Left: CT. Right: PSMA PET, same axial level, 18F tracer.
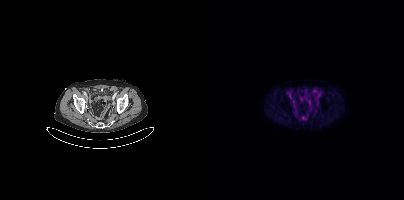
No tumor lesions annotated on this slice.